Paired axial CT (left) and PSMA PET (right), 18F tracer. Acquired on Siemens Biograph mCT Flow 20. Slice position z = -1738 mm.
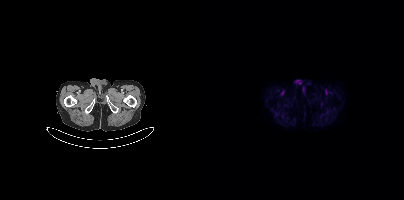
This slice has no annotated PSMA-avid lesion.